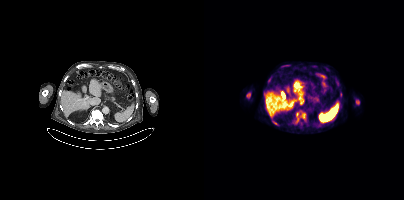
Left: CT. Right: PSMA PET, same axial level, 18F-PSMA tracer. Acquired on Siemens Biograph mCT Flow 20. PET matrix 200×200, 4.1 mm in-plane voxel size. Coordinates are pixels of the whole 404×200 image, on the PET (right) panel. PSMA-avid tumor lesion bounding boxes (x1, y1, x2, y2): x1=297 y1=112 x2=305 y2=117 | x1=246 y1=93 x2=250 y2=97 | x1=356 y1=100 x2=359 y2=104 | x1=273 y1=121 x2=277 y2=124. Small PSMA-avid focus (2 to 4 PET voxels across) near (center x, center y): (340, 94).